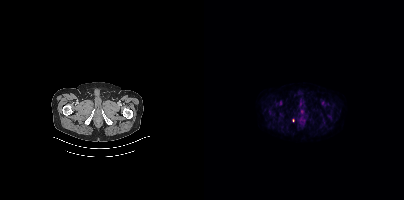
Two-panel axial: CT | PSMA PET, [18F]PSMA-1007 tracer. Slice position z = -822 mm. PET matrix 200×200, 4.1 mm in-plane voxel size. Coordinates are pixels of the whole 404×200 image, on the PET (right) panel. Small PSMA-avid focus (2 to 4 PET voxels across) near (center x, center y): (293, 120).